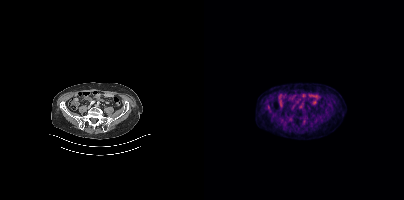
- Left: CT. Right: PSMA PET, same axial level, 18F tracer
- acquired on Siemens Biograph mCT Flow 20
Findings: Negative for PSMA-avid disease on this slice.